Left: CT. Right: PSMA PET, same axial level, 68Ga-PSMA tracer. Slice position z = -1232 mm.
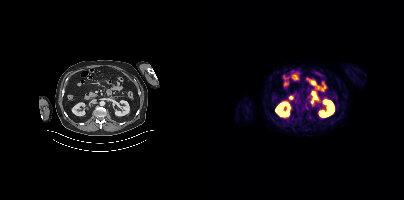
No tumor lesions annotated on this slice.